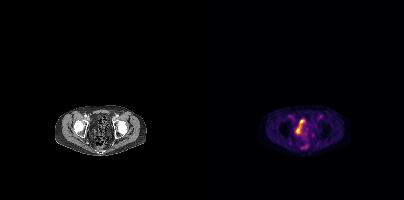
No PSMA-avid tumor lesions on this slice.
modality: PSMA PET/CT | tracer: 18F-PSMA | view: axial